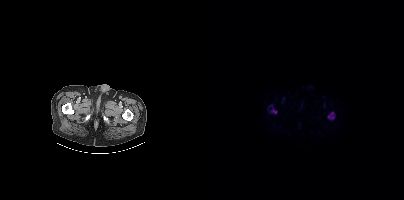
Technique: Paired axial CT (left) and PSMA PET (right), [18F]PSMA-1007 tracer. acquired on Siemens Biograph mCT Flow 20. slice position z = -1709 mm. PET matrix 200×200, 4.1 mm in-plane voxel size.
Findings: Coordinates are pixels of the whole 404×200 image, on the PET (right) panel. (showing 2 of 3 foci) PSMA-avid tumor lesion bounding boxes (x1, y1, x2, y2): x1=328 y1=112 x2=334 y2=119; x1=271 y1=108 x2=276 y2=113.